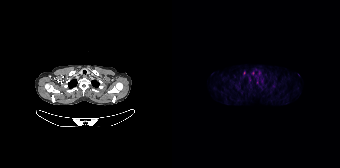
Coordinates are pixels of the whole 340×168 image, on the PET (right) panel. (showing 1 of 2 foci) Small PSMA-avid focus (2 to 4 PET voxels across) near (center x, center y): (244, 72).
modality: PSMA PET/CT | tracer: 18F-PSMA | view: axial